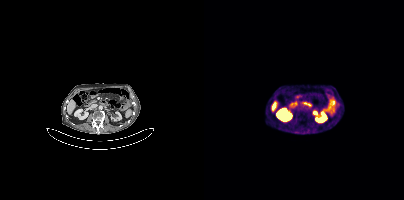
No tumor lesions annotated on this slice.
modality: PSMA PET/CT | tracer: 68Ga | view: axial | PET matrix: 200×200